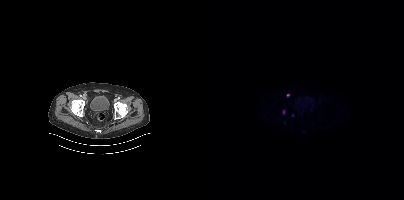
Coordinates are pixels of the whole 404×200 image, on the PET (right) panel. (showing 1 of 3 foci) Small PSMA-avid focus (2 to 4 PET voxels across) near (center x, center y): (288, 95). Paired axial CT (left) and PSMA PET (right), 18F tracer. Slice 88 of 395. PET matrix 200×200, 4.1 mm in-plane voxel size.